Left: CT. Right: PSMA PET, same axial level, 18F-PSMA tracer. Acquired on Siemens Biograph mCT Flow 20. PET matrix 200×200, 4.1 mm in-plane voxel size.
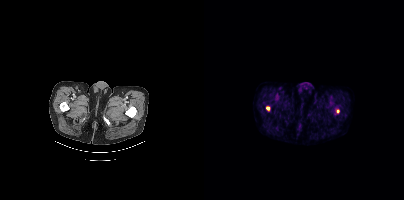
Coordinates are pixels of the whole 404×200 image, on the PET (right) panel. Small PSMA-avid foci (2 to 4 PET voxels across) near (center x, center y): (267, 108); (338, 111).